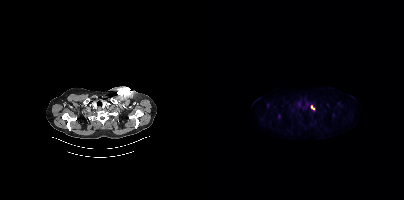
modality: PSMA PET/CT | tracer: 18F | view: axial
Coordinates are pixels of the whole 404×200 image, on the PET (right) panel. PSMA-avid tumor lesion bounding box (x1, y1, x2, y2): x1=311 y1=105 x2=314 y2=109.